Technique: Paired axial CT (left) and PSMA PET (right), [18F]PSMA-1007 tracer. acquired on Siemens Biograph mCT Flow 20. slice 36 of 407.
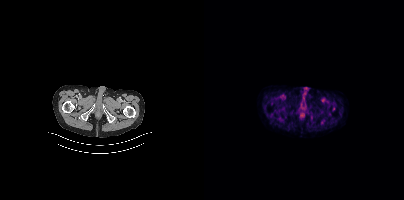
Findings: No tumor lesions annotated on this slice.